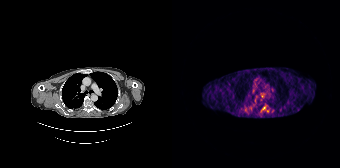
Coordinates are pixels of the whole 340×168 image, on the PET (right) panel. Small PSMA-avid foci (2 to 4 PET voxels across) near (center x, center y): (263, 108); (267, 110).
modality: PSMA PET/CT | tracer: [68Ga]Ga-PSMA-11 | view: axial